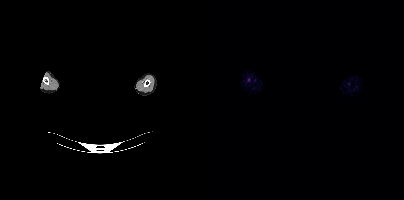
Any black rectangle over the head is a privacy mask, not anatomy.
Negative for PSMA-avid disease on this slice.